Technique: Paired axial CT (left) and PSMA PET (right), 18F-PSMA tracer. slice position z = -176 mm.
Note: Head region blanked for anonymization (face removed).
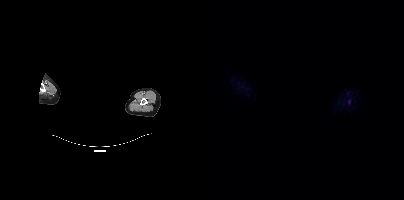
Findings: No tumor lesions annotated on this slice.